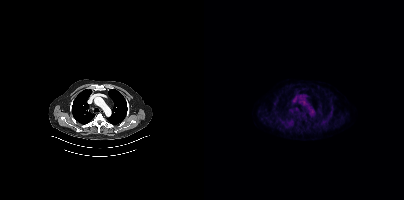
modality: PSMA PET/CT | tracer: [18F]PSMA-1007 | view: axial | PET matrix: 200×200
Coordinates are pixels of the whole 404×200 image, on the PET (right) panel. Small PSMA-avid focus (2 to 4 PET voxels across) near (center x, center y): (285, 125).